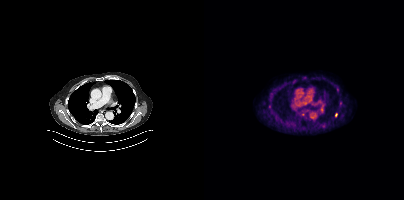
modality: PSMA PET/CT | tracer: 18F-PSMA | view: axial
Coordinates are pixels of the whole 404×200 image, on the PET (right) panel. PSMA-avid tumor lesion bounding box (x0,y0,x1,y1): [335,113,337,117]. Small PSMA-avid foci (2 to 4 PET voxels across) near (center x, center y): (337, 89); (302, 114).